- Two-panel axial: CT | PSMA PET, [68Ga]Ga-PSMA-11 tracer
- acquired on Siemens Biograph mCT Flow 20
- slice 340 of 409
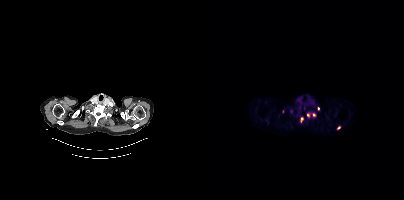
Findings: Coordinates are pixels of the whole 404×200 image, on the PET (right) panel. (showing 5 of 6 foci) PSMA-avid tumor lesion bounding boxes (x0,y0,x1,y1): [307,113,310,117]; [301,117,302,121]. Small PSMA-avid foci (2 to 4 PET voxels across) near (center x, center y): (313, 114); (338, 127); (318, 108).